- Paired axial CT (left) and PSMA PET (right), 18F-PSMA tracer
- slice 46 of 391
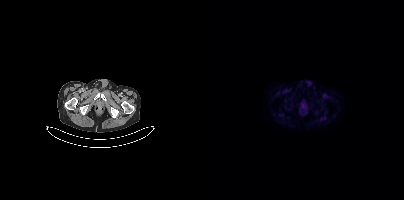
Findings: No PSMA-avid tumor lesions on this slice.